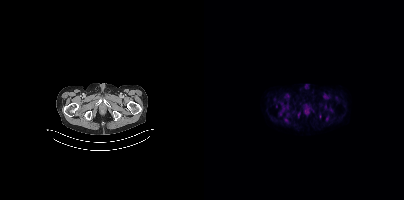
Paired axial CT (left) and PSMA PET (right), 18F-PSMA tracer. Acquired on Siemens Biograph mCT Flow 20. Coordinates are pixels of the whole 404×200 image, on the PET (right) panel. Small PSMA-avid focus (2 to 4 PET voxels across) near (center x, center y): (276, 106).